Paired axial CT (left) and PSMA PET (right), 18F tracer. PET matrix 200×200, 4.1 mm in-plane voxel size.
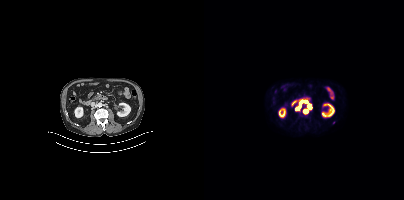
Coordinates are pixels of the whole 404×200 image, on the PET (right) panel. PSMA-avid tumor lesion bounding boxes:
| # | x0 | y0 | x1 | y1 |
|---|---|---|---|---|
| 1 | 299 | 101 | 307 | 106 |
| 2 | 306 | 104 | 311 | 108 |
Small PSMA-avid foci (2 to 4 PET voxels across) near (center x, center y): (305, 111); (297, 108); (333, 122).